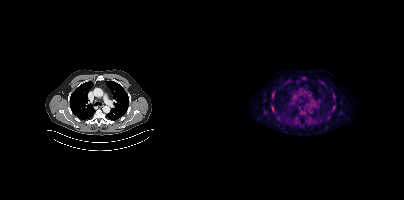
Paired axial CT (left) and PSMA PET (right), [18F]PSMA-1007 tracer. Acquired on Siemens Biograph mCT Flow 20.
Coordinates are pixels of the whole 404×200 image, on the PET (right) panel. PSMA-avid tumor lesion bounding boxes:
| # | x0 | y0 | x1 | y1 |
|---|---|---|---|---|
| 1 | 301 | 112 | 305 | 114 |
| 2 | 272 | 107 | 274 | 111 |
Small PSMA-avid foci (2 to 4 PET voxels across) near (center x, center y): (333, 95); (333, 107); (272, 95).